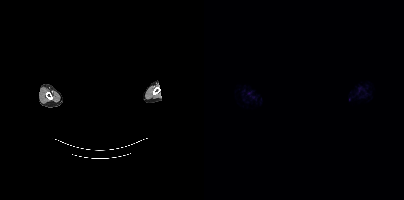
Negative for PSMA-avid disease on this slice.
Privacy masking over the head, with the pixels inside a rectangle set to black.